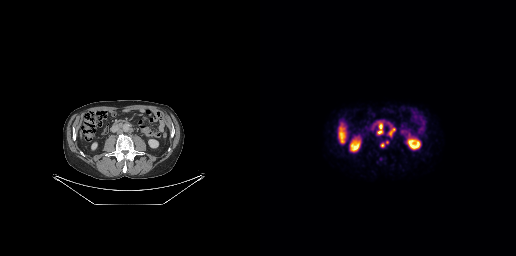
Findings: Coordinates are pixels of the whole 516×256 image, on the PET (right) panel. PSMA-avid tumor lesion bounding boxes (x0, y0)-(x1, y1): (377, 122)-(383, 134) | (389, 125)-(395, 136). Small PSMA-avid foci (2 to 4 PET voxels across) near (center x, center y): (382, 144) | (387, 142).
- Paired axial CT (left) and PSMA PET (right), [18F]PSMA-1007 tracer
- acquired on GE Discovery 690
- PET matrix 256×256, 2.7 mm in-plane voxel size